modality: PSMA PET/CT | tracer: [18F]PSMA-1007 | view: axial | PET matrix: 200×200
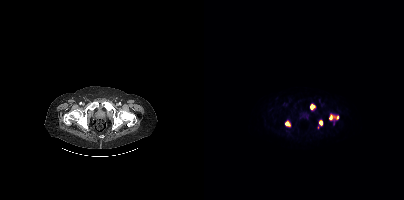
Coordinates are pixels of the whole 404×200 image, on the PET (right) panel. (showing 4 of 5 foci) PSMA-avid tumor lesion bounding boxes (x0,y0,x1,y1): [329,114,338,120]; [310,104,315,109]; [319,120,322,125]; [285,122,289,125].